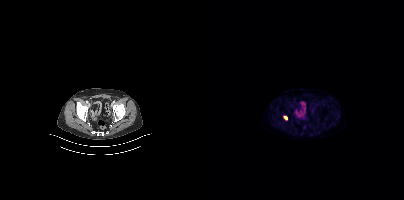
Findings: Coordinates are pixels of the whole 404×200 image, on the PET (right) panel. PSMA-avid tumor lesion bounding box (x0,y0,x1,y1): [283,116,287,120].
Technique: Left: CT. Right: PSMA PET, same axial level, 18F-PSMA tracer. acquired on Siemens Biograph mCT Flow 20. slice position z = -878 mm.